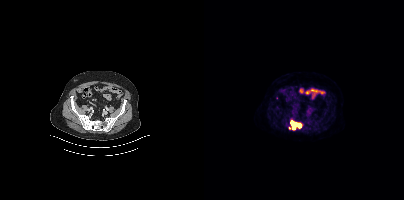
{"modality":"PSMA PET/CT","view":"axial","tracer":"18F","image_size":[404,200],"boxes_on":"pet_panel","coord_format":"x0,y0,x1,y1","lesion_bboxes":[[290,120,301,129]],"small_foci_centers":[[289,128]]}